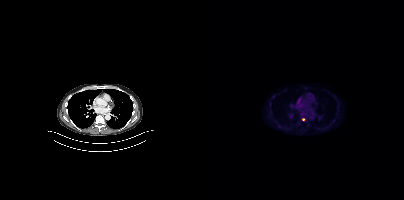
Coordinates are pixels of the whole 404×200 image, on the PET (right) panel. Small PSMA-avid focus (2 to 4 PET voxels across) near (center x, center y): (303, 119).